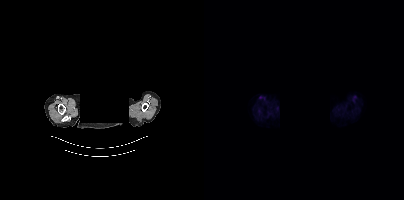
- Paired axial CT (left) and PSMA PET (right), 18F-PSMA tracer
- acquired on Siemens Biograph mCT Flow 20
- slice 379 of 425
- any black rectangle over the head is a privacy mask, not anatomy
Findings: Negative for PSMA-avid disease on this slice.